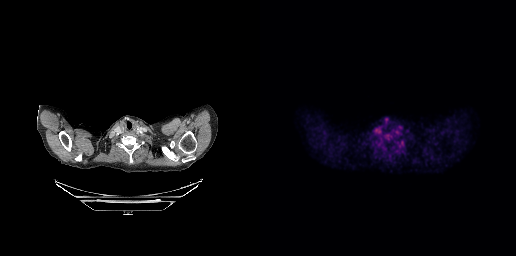
Paired axial CT (left) and PSMA PET (right), 18F tracer. Acquired on GE Discovery 690. PET matrix 256×256, 2.7 mm in-plane voxel size. This slice has no annotated PSMA-avid lesion.